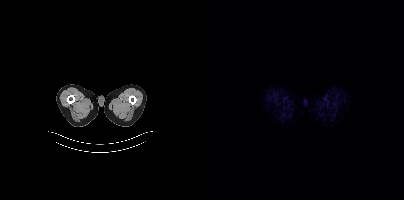
{"modality":"PSMA PET/CT","view":"axial","tracer":"[18F]PSMA-1007","image_size":[404,200],"boxes_on":"pet_panel","coord_format":"x0,y0,x1,y1","psma_avid_lesions":false}